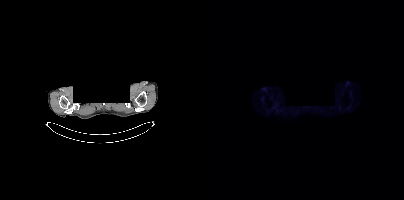
modality: PSMA PET/CT | tracer: 18F-PSMA | view: axial | deidentification: head region blanked (face removed)
No PSMA-avid tumor lesions on this slice.